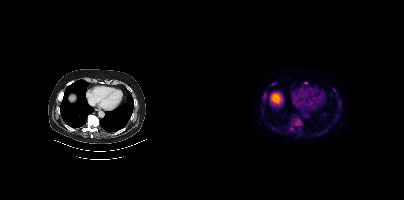
Coordinates are pixels of the whole 404×200 image, on the PET (right) panel. (showing 1 of 2 foci) Small PSMA-avid focus (2 to 4 PET voxels across) near (center x, center y): (306, 82).